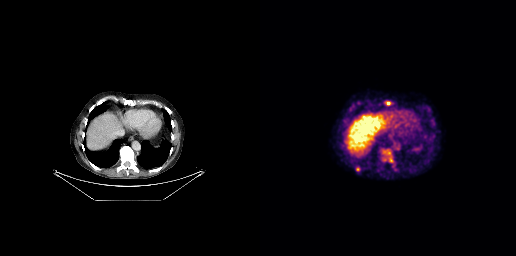
Two-panel axial: CT | PSMA PET, 18F tracer. Acquired on GE Discovery 690. Slice position z = -354 mm.
Coordinates are pixels of the whole 516×256 image, on the PET (right) panel. PSMA-avid tumor lesion bounding boxes (partial; 1 more focus not listed):
| # | x0 | y0 | x1 | y1 |
|---|---|---|---|---|
| 1 | 386 | 102 | 390 | 105 |
Small PSMA-avid focus (2 to 4 PET voxels across) near (center x, center y): (357, 168).